Left: CT. Right: PSMA PET, same axial level, 18F tracer. Acquired on Siemens Biograph mCT Flow 20. PET matrix 200×200, 4.1 mm in-plane voxel size.
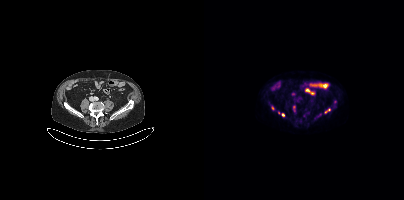
Coordinates are pixels of the whole 404×200 image, on the PET (right) panel. (showing 3 of 4 foci) PSMA-avid tumor lesion bounding box (x0,y0,x1,y1): [324,108,330,113]. Small PSMA-avid foci (2 to 4 PET voxels across) near (center x, center y): (272, 107) (283, 114).